- Paired axial CT (left) and PSMA PET (right), 18F-PSMA tracer
- slice 206 of 415
- PET matrix 200×200, 4.1 mm in-plane voxel size
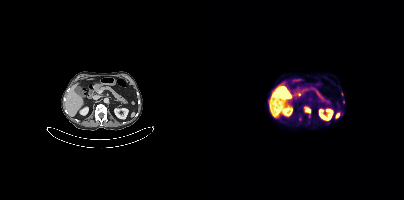
Findings: Coordinates are pixels of the whole 404×200 image, on the PET (right) panel. PSMA-avid tumor lesion bounding box (x1, y1, x2, y2): x1=305 y1=107 x2=310 y2=112. Small PSMA-avid foci (2 to 4 PET voxels across) near (center x, center y): (342, 94) / (343, 102).